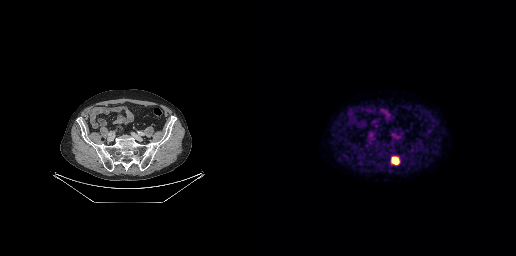
Coordinates are pixels of the whole 516×256 image, on the PET (right) panel. PSMA-avid tumor lesion bounding box (x1, y1, x2, y2): x1=392 y1=158 x2=398 y2=163.